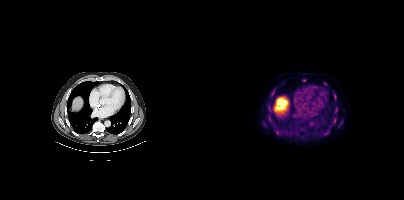
{"image_size":[404,200],"boxes_on":"pet_panel","coord_format":"x0,y0,x1,y1","partial":true,"lesion_bboxes":[],"small_foci_centers":[[303,80],[328,132],[335,96],[271,95],[341,122],[265,125],[333,122]],"modality":"PSMA PET/CT","view":"axial","tracer":"[18F]PSMA-1007"}